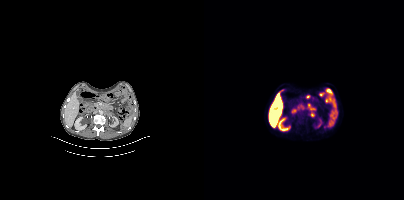
modality: PSMA PET/CT | tracer: [18F]PSMA-1007 | view: axial | PET matrix: 200×200
Coordinates are pixels of the whole 404×200 image, on the PET (right) panel. PSMA-avid tumor lesion bounding box (x0, y0)-(x1, y1): (308, 104)-(314, 117).